Head region blanked for anonymization (face removed). Left: CT. Right: PSMA PET, same axial level, 68Ga-PSMA tracer.
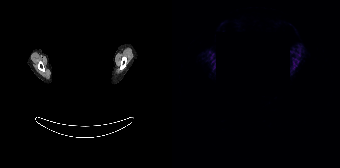
Negative for PSMA-avid disease on this slice.